modality: PSMA PET/CT | tracer: 68Ga | view: axial
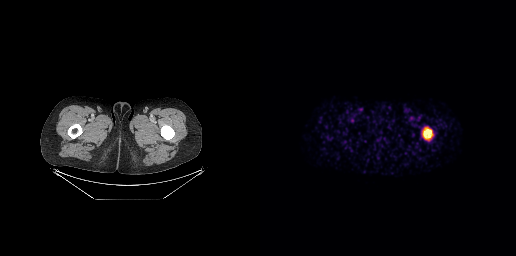
Coordinates are pixels of the whole 516×256 image, on the PET (right) panel. PSMA-avid tumor lesion bounding box (x0,y0,x1,y1): [423,127,432,139].